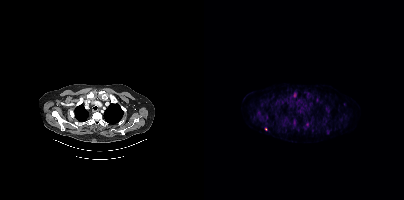
modality: PSMA PET/CT | tracer: 18F-PSMA | view: axial
Coordinates are pixels of the whole 404×200 image, on the PET (right) panel. Small PSMA-avid foci (2 to 4 PET voxels across) near (center x, center y): (295, 95) | (327, 131) | (265, 129).